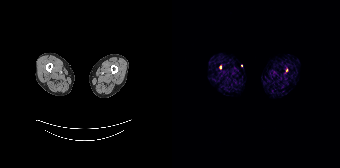
Only PSMA-avid lesion pieces thinner than 2 PET voxels on this slice (not listed). Left: CT. Right: PSMA PET, same axial level, 68Ga-PSMA tracer.